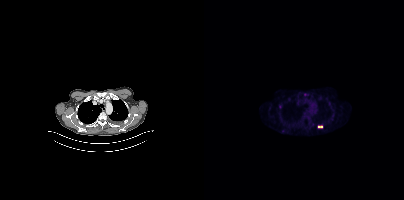
{"modality":"PSMA PET/CT","view":"axial","tracer":"[18F]PSMA-1007","image_size":[404,200],"boxes_on":"pet_panel","coord_format":"x0,y0,x1,y1","partial":true,"lesion_bboxes":[[318,126,322,127]],"small_foci_centers":[[280,106]]}